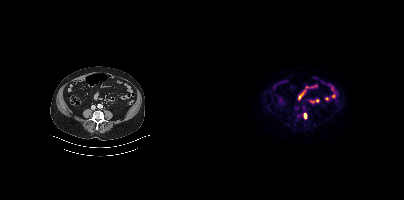
Coordinates are pixels of the whole 404×200 image, on the PET (right) panel. PSMA-avid tumor lesion bounding box (x0, y0)-(x1, y1): (304, 113)-(306, 118).